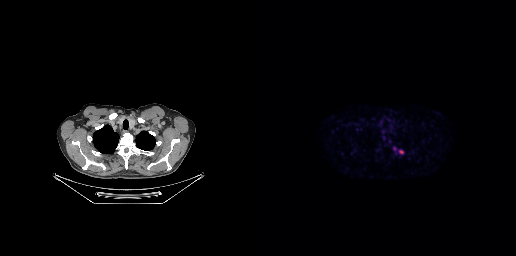
modality: PSMA PET/CT | tracer: 18F-PSMA | view: axial | PET matrix: 256×256
Coordinates are pixels of the whole 516×256 image, on the PET (right) panel. PSMA-avid tumor lesion bounding box (x1, y1, x2, y2): x1=399 y1=150 x2=403 y2=153. Small PSMA-avid focus (2 to 4 PET voxels across) near (center x, center y): (394, 148).